Technique: Paired axial CT (left) and PSMA PET (right), 18F-PSMA tracer. slice 107 of 423. PET matrix 200×200, 4.1 mm in-plane voxel size.
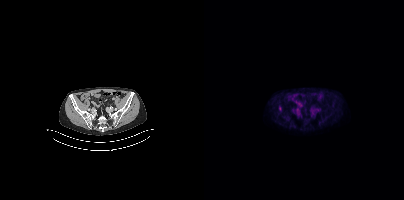
Findings: Coordinates are pixels of the whole 404×200 image, on the PET (right) panel. PSMA-avid tumor lesion bounding box (x0,y0,x1,y1): [279,106,281,110].